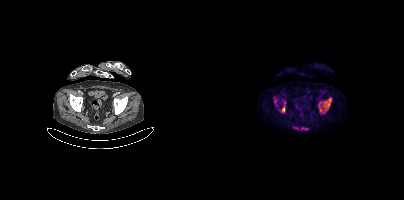
modality: PSMA PET/CT | tracer: 18F | view: axial
Coordinates are pixels of the whole 404×200 image, on the PET (right) panel. (showing 7 of 9 foci) PSMA-avid tumor lesion bounding boxes (x0,y0,x1,y1): [324,98,331,107] [274,97,277,105] [282,106,284,112] [301,127,308,129] [283,100,285,104]. Small PSMA-avid foci (2 to 4 PET voxels across) near (center x, center y): (295, 127) (320, 110).